Left: CT. Right: PSMA PET, same axial level, [18F]PSMA-1007 tracer. Slice 179 of 263.
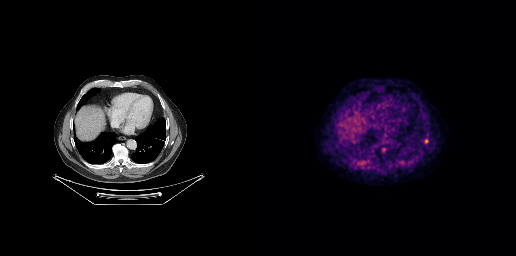
Coordinates are pixels of the whole 516×256 image, on the PET (right) panel. Small PSMA-avid focus (2 to 4 PET voxels across) near (center x, center y): (426, 141).